- Two-panel axial: CT | PSMA PET, 68Ga-PSMA tracer
- acquired on Siemens Biograph mCT Flow 20
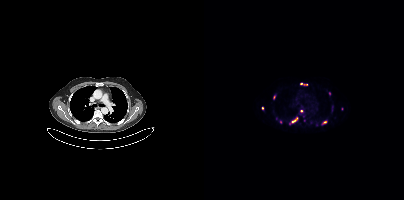
Findings: Coordinates are pixels of the whole 404×200 image, on the PET (right) panel. (showing 8 of 10 foci) PSMA-avid tumor lesion bounding boxes (x1, y1, x2, y2): x1=300 y1=83 x2=307 y2=85; x1=292 y1=118 x2=297 y2=122. Small PSMA-avid foci (2 to 4 PET voxels across) near (center x, center y): (324, 122); (280, 121); (329, 93); (262, 108); (301, 110); (276, 118).